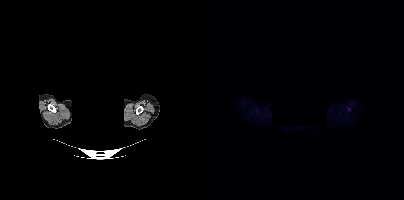
Technique: Paired axial CT (left) and PSMA PET (right), [18F]PSMA-1007 tracer. acquired on Siemens Biograph mCT Flow 20.
Note: Privacy masking over the head, with the pixels inside a rectangle set to black.
Findings: Coordinates are pixels of the whole 404×200 image, on the PET (right) panel. Small PSMA-avid focus (2 to 4 PET voxels across) near (center x, center y): (349, 109).